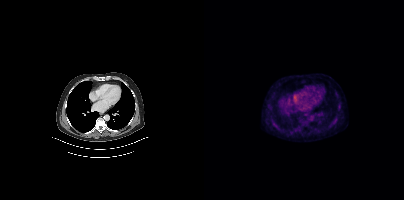
This slice has no annotated PSMA-avid lesion.